Left: CT. Right: PSMA PET, same axial level, [18F]PSMA-1007 tracer. Acquired on Siemens Biograph mCT Flow 20. Slice position z = -404 mm. PET matrix 200×200, 4.1 mm in-plane voxel size.
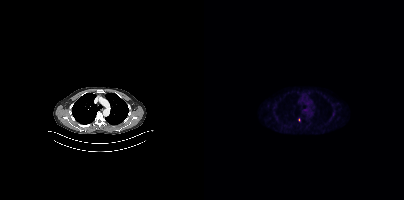
Only PSMA-avid lesion pieces thinner than 2 PET voxels on this slice (not listed).